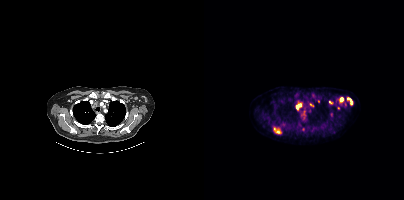
Coordinates are pixels of the whole 404×200 image, on the PET (right) panel. (showing 13 of 18 foci) PSMA-avid tumor lesion bounding boxes (x0,y0,x1,y1): [273,128,280,133]; [296,103,301,110]; [302,109,305,118]; [347,97,352,103]; [329,100,333,104]; [339,98,343,101]. Small PSMA-avid foci (2 to 4 PET voxels across) near (center x, center y): (283, 124); (311, 105); (331, 113); (335, 103); (345, 104); (318, 101); (338, 107).